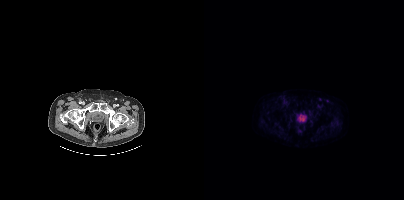
Left: CT. Right: PSMA PET, same axial level, [18F]PSMA-1007 tracer. Acquired on Siemens Biograph mCT Flow 20. Slice position z = -1565 mm. Coordinates are pixels of the whole 404×200 image, on the PET (right) panel. Small PSMA-avid focus (2 to 4 PET voxels across) near (center x, center y): (319, 99).